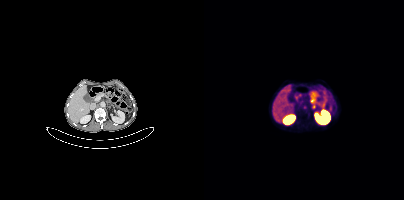
Two-panel axial: CT | PSMA PET, 68Ga tracer. Slice 189 of 409. Coordinates are pixels of the whole 404×200 image, on the PET (right) panel. Small PSMA-avid focus (2 to 4 PET voxels across) near (center x, center y): (304, 107).